Left: CT. Right: PSMA PET, same axial level, 18F-PSMA tracer. Acquired on Siemens Biograph mCT Flow 20. Slice position z = -1017 mm. PET matrix 200×200, 4.1 mm in-plane voxel size.
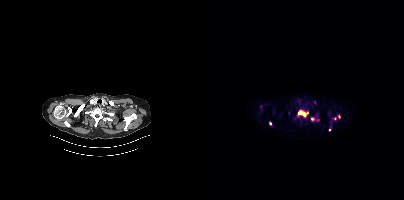
Coordinates are pixels of the whole 404×200 image, on the PET (right) panel. (showing 6 of 7 foci) PSMA-avid tumor lesion bounding box (x0,y0,x1,y1): [298,110,308,117]. Small PSMA-avid foci (2 to 4 PET voxels across) near (center x, center y): (339, 116) (312, 119) (335, 118) (270, 123) (329, 129).